- Two-panel axial: CT | PSMA PET, [18F]PSMA-1007 tracer
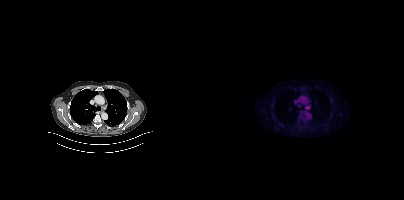
Findings: This slice has no annotated PSMA-avid lesion.